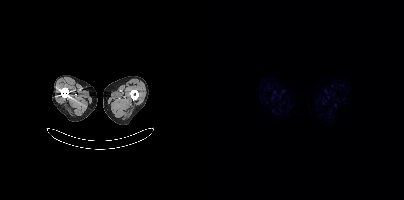
No PSMA-avid tumor lesions on this slice. Paired axial CT (left) and PSMA PET (right), 18F-PSMA tracer. Slice position z = -342 mm.